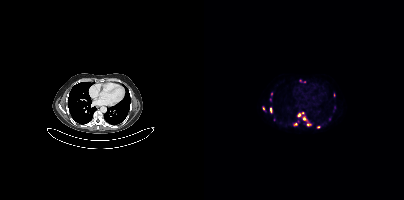
Findings: Coordinates are pixels of the whole 404×200 image, on the PET (right) panel. (showing 14 of 15 foci) PSMA-avid tumor lesion bounding boxes (x1, y1, x2, y2): x1=328 y1=116 x2=331 y2=121 / x1=297 y1=113 x2=300 y2=117 / x1=302 y1=116 x2=306 y2=120 / x1=270 y1=107 x2=271 y2=111. Small PSMA-avid foci (2 to 4 PET voxels across) near (center x, center y): (274, 119) / (295, 124) / (318, 127) / (271, 94) / (308, 124) / (334, 94) / (263, 108) / (300, 80) / (304, 81) / (334, 107).
- Two-panel axial: CT | PSMA PET, [68Ga]Ga-PSMA-11 tracer
- slice 270 of 411
- PET matrix 200×200, 4.1 mm in-plane voxel size